Two-panel axial: CT | PSMA PET, 18F tracer. Slice 257 of 395. PET matrix 200×200, 4.1 mm in-plane voxel size.
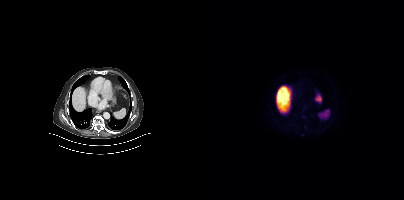
This slice has no annotated PSMA-avid lesion.